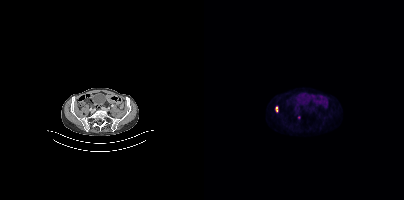
Left: CT. Right: PSMA PET, same axial level, 18F-PSMA tracer. Slice position z = 52 mm. Coordinates are pixels of the whole 404×200 image, on the PET (right) panel. (showing 1 of 2 foci) PSMA-avid tumor lesion bounding box (x0,y0,x1,y1): [275,106,277,111].